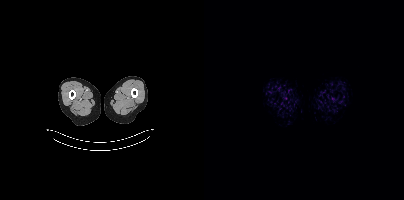
- Two-panel axial: CT | PSMA PET, 18F-PSMA tracer
- slice position z = -1075 mm
- PET matrix 200×200, 4.1 mm in-plane voxel size
Findings: Negative for PSMA-avid disease on this slice.